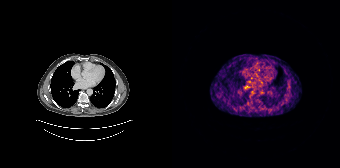
{"modality":"PSMA PET/CT","view":"axial","tracer":"68Ga-PSMA","image_size":[340,168],"boxes_on":"pet_panel","coord_format":"x0,y0,x1,y1","psma_avid_lesions":false}